Technique: Two-panel axial: CT | PSMA PET, 18F-PSMA tracer. slice 261 of 263. PET matrix 256×256, 2.7 mm in-plane voxel size.
Note: Head region blanked for anonymization (face removed).
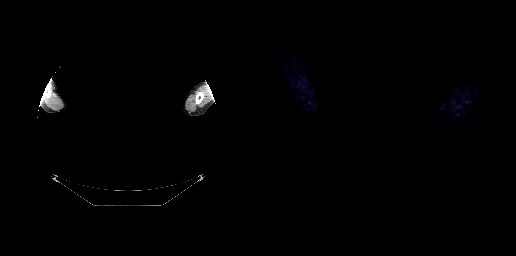
Findings: Negative for PSMA-avid disease on this slice.